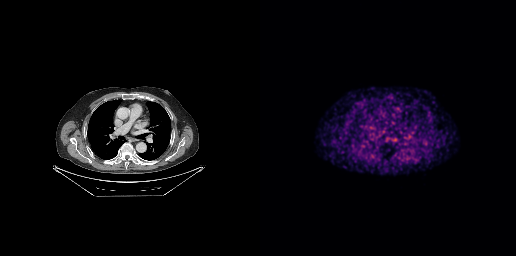
Two-panel axial: CT | PSMA PET, 68Ga-PSMA tracer. PET matrix 256×256, 2.7 mm in-plane voxel size. No tumor lesions annotated on this slice.